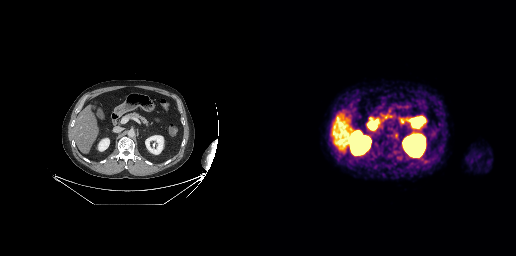
Technique: Paired axial CT (left) and PSMA PET (right), 68Ga-PSMA tracer. acquired on GE Discovery 690. slice position z = -592 mm. PET matrix 256×256, 2.7 mm in-plane voxel size.
Findings: This slice has no annotated PSMA-avid lesion.